Technique: Paired axial CT (left) and PSMA PET (right), 18F tracer. slice 134 of 444. PET matrix 200×200, 4.1 mm in-plane voxel size.
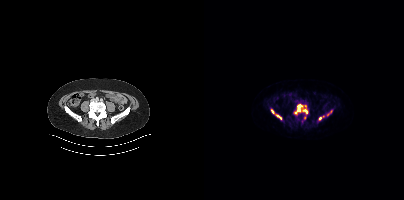
Findings: Coordinates are pixels of the whole 404×200 image, on the PET (right) panel. PSMA-avid tumor lesion bounding boxes (x1, y1, x2, y2): x1=295 y1=104 x2=302 y2=113; x1=303 y1=109 x2=307 y2=113; x1=276 y1=114 x2=281 y2=119; x1=271 y1=109 x2=274 y2=113. Small PSMA-avid foci (2 to 4 PET voxels across) near (center x, center y): (320, 118); (330, 111); (327, 114); (323, 116).